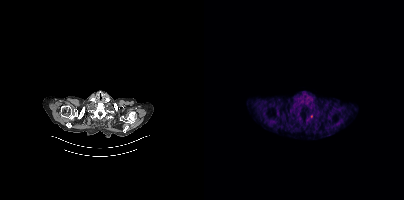
Paired axial CT (left) and PSMA PET (right), [68Ga]Ga-PSMA-11 tracer. Acquired on Siemens Biograph mCT Flow 20. PET matrix 200×200, 4.1 mm in-plane voxel size. Coordinates are pixels of the whole 404×200 image, on the PET (right) panel. Small PSMA-avid focus (2 to 4 PET voxels across) near (center x, center y): (311, 116).